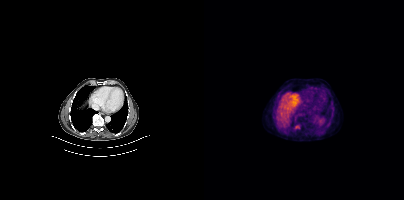
Two-panel axial: CT | PSMA PET, 18F-PSMA tracer. Slice position z = 338 mm. Coordinates are pixels of the whole 404×200 image, on the PET (right) panel. (showing 1 of 3 foci) Small PSMA-avid focus (2 to 4 PET voxels across) near (center x, center y): (298, 126).